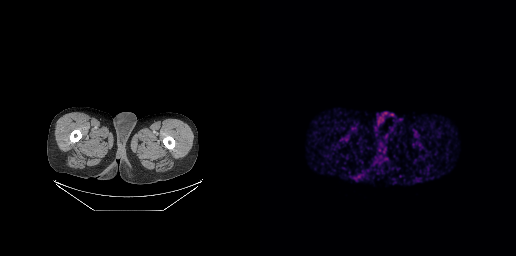
Negative for PSMA-avid disease on this slice.
modality: PSMA PET/CT | tracer: 68Ga-PSMA | view: axial | PET matrix: 256×256